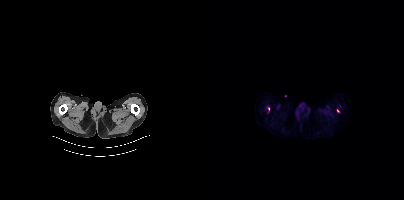
Coordinates are pixels of the whole 404×200 image, on the PET (right) panel. Small PSMA-avid foci (2 to 4 PET voxels across) near (center x, center y): (338, 110); (268, 108).
modality: PSMA PET/CT | tracer: [18F]PSMA-1007 | view: axial | PET matrix: 200×200